- Two-panel axial: CT | PSMA PET, 68Ga tracer
- acquired on GE Discovery 690
- slice position z = -679 mm
- PET matrix 256×256, 2.7 mm in-plane voxel size
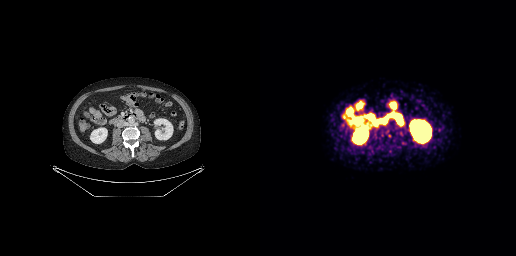
Findings: Coordinates are pixels of the whole 516×256 image, on the PET (right) panel. Small PSMA-avid focus (2 to 4 PET voxels across) near (center x, center y): (389, 135).